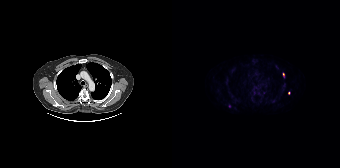
Technique: Paired axial CT (left) and PSMA PET (right), 18F-PSMA tracer. slice 121 of 165. PET matrix 168×168, 4.1 mm in-plane voxel size.
Findings: Coordinates are pixels of the whole 340×168 image, on the PET (right) panel. Small PSMA-avid foci (2 to 4 PET voxels across) near (center x, center y): (283, 74) (288, 93).